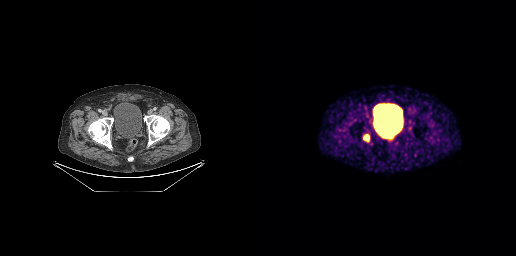
Coordinates are pixels of the whole 516×256 image, on the PET (right) panel. PSMA-avid tumor lesion bounding box (x0,y0,x1,y1): [364,135,369,140].
modality: PSMA PET/CT | tracer: 68Ga-PSMA | view: axial